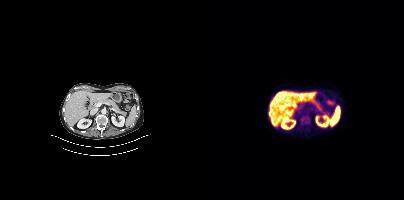
No tumor lesions annotated on this slice.